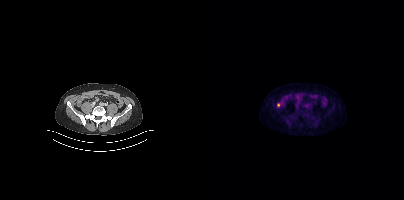
Coordinates are pixels of the whole 404×200 image, on the PET (right) panel. Small PSMA-avid focus (2 to 4 PET voxels across) near (center x, center y): (278, 105). Left: CT. Right: PSMA PET, same axial level, 18F-PSMA tracer. PET matrix 200×200, 4.1 mm in-plane voxel size.